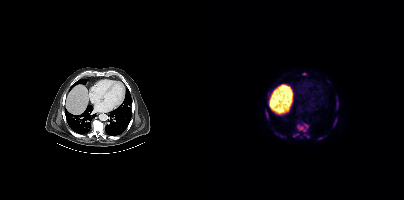
Paired axial CT (left) and PSMA PET (right), [18F]PSMA-1007 tracer.
Coordinates are pixels of the whole 404×200 image, on the PET (right) panel. PSMA-avid tumor lesion bounding boxes (partial; 2 more foci not listed):
| # | x0 | y0 | x1 | y1 |
|---|---|---|---|---|
| 1 | 297 | 122 | 308 | 132 |
| 2 | 333 | 117 | 337 | 127 |
| 3 | 336 | 96 | 338 | 103 |
| 4 | 265 | 111 | 268 | 118 |
| 5 | 293 | 133 | 299 | 137 |
| 6 | 304 | 134 | 309 | 138 |
| 7 | 275 | 132 | 279 | 135 |
Small PSMA-avid focus (2 to 4 PET voxels across) near (center x, center y): (300, 136).